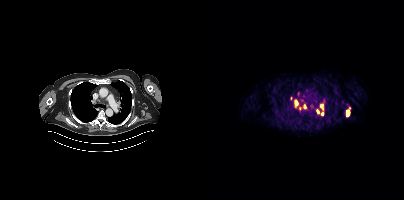
- Left: CT. Right: PSMA PET, same axial level, 68Ga-PSMA tracer
Findings: Coordinates are pixels of the whole 404×200 image, on the PET (right) panel. (showing 10 of 11 foci) PSMA-avid tumor lesion bounding boxes (x1, y1, x2, y2): x1=346 y1=110 x2=349 y2=115; x1=295 y1=100 x2=297 y2=105. Small PSMA-avid foci (2 to 4 PET voxels across) near (center x, center y): (298, 93); (321, 106); (304, 106); (291, 98); (300, 109); (317, 111); (322, 113); (311, 105).